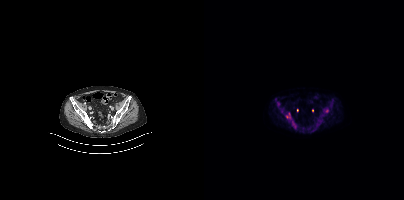
Technique: Left: CT. Right: PSMA PET, same axial level, 18F-PSMA tracer. acquired on Siemens Biograph mCT Flow 20. PET matrix 200×200, 4.1 mm in-plane voxel size.
Findings: Coordinates are pixels of the whole 404×200 image, on the PET (right) panel. PSMA-avid tumor lesion bounding boxes (x0, y0)-(x1, y1): (275, 98)-(283, 112) | (286, 113)-(292, 121). Small PSMA-avid foci (2 to 4 PET voxels across) near (center x, center y): (326, 110) | (295, 125).